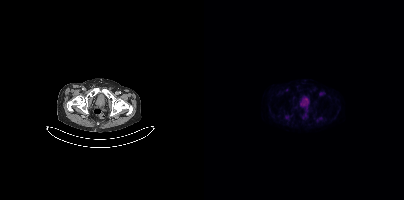
Left: CT. Right: PSMA PET, same axial level, [18F]PSMA-1007 tracer. Slice 61 of 391. PET matrix 200×200, 4.1 mm in-plane voxel size. No PSMA-avid tumor lesions on this slice.